Left: CT. Right: PSMA PET, same axial level, 18F tracer. PET matrix 200×200, 4.1 mm in-plane voxel size.
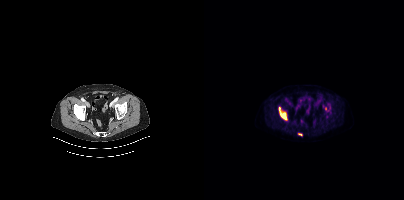
Coordinates are pixels of the whole 404×200 image, on the PET (right) panel. PSMA-avid tumor lesion bounding boxes:
| # | x0 | y0 | x1 | y1 |
|---|---|---|---|---|
| 1 | 279 | 107 | 287 | 120 |
| 2 | 298 | 133 | 302 | 135 |
Small PSMA-avid focus (2 to 4 PET voxels across) near (center x, center y): (325, 108).